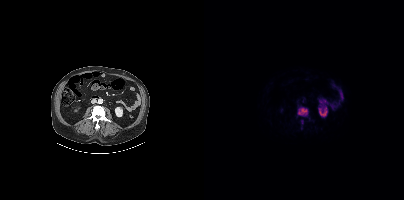
Technique: Left: CT. Right: PSMA PET, same axial level, [18F]PSMA-1007 tracer. PET matrix 200×200, 4.1 mm in-plane voxel size.
Findings: Coordinates are pixels of the whole 404×200 image, on the PET (right) panel. PSMA-avid tumor lesion bounding box (x0, y0)-(x1, y1): (297, 107)-(308, 116). Small PSMA-avid focus (2 to 4 PET voxels across) near (center x, center y): (301, 121).